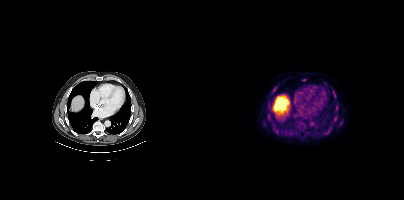
- Two-panel axial: CT | PSMA PET, 18F tracer
- slice 277 of 438
Findings: Coordinates are pixels of the whole 404×200 image, on the PET (right) panel. (showing 5 of 6 foci) Small PSMA-avid foci (2 to 4 PET voxels across) near (center x, center y): (303, 80); (335, 118); (328, 132); (333, 90); (336, 105).